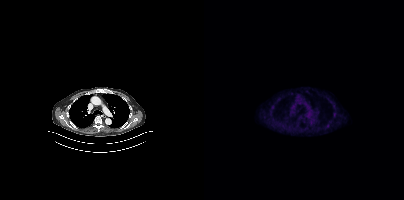
modality: PSMA PET/CT | tracer: 18F | view: axial | PET matrix: 200×200
Coordinates are pixels of the whole 404×200 image, on the PET (right) panel. Small PSMA-avid focus (2 to 4 PET voxels across) near (center x, center y): (328, 125).